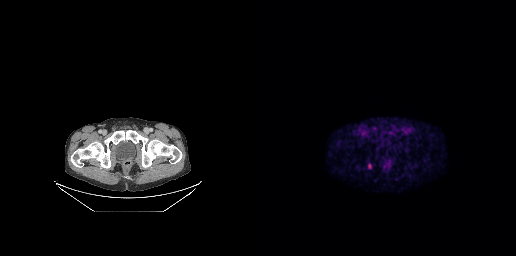
Coordinates are pixels of the whole 516×256 image, on the PET (right) panel. PSMA-avid tumor lesion bounding box (x0,y0,x1,y1): [368,164,371,168].